Technique: Two-panel axial: CT | PSMA PET, 68Ga tracer. acquired on GE Discovery 690.
Note: Head region blanked for anonymization (face removed).
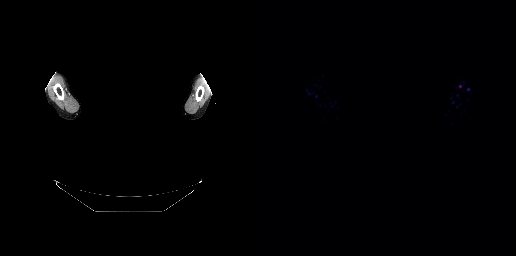
Findings: This slice has no annotated PSMA-avid lesion.